modality: PSMA PET/CT | tracer: [18F]PSMA-1007 | view: axial | PET matrix: 256×256
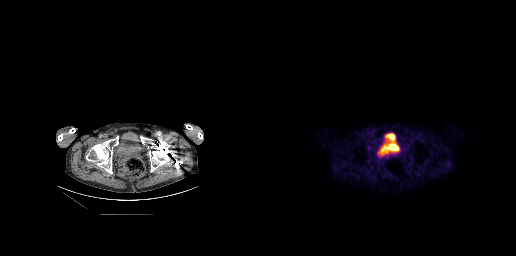
Coordinates are pixels of the whole 516×256 image, on the PET (right) panel. Small PSMA-avid focus (2 to 4 PET voxels across) near (center x, center y): (369, 146).